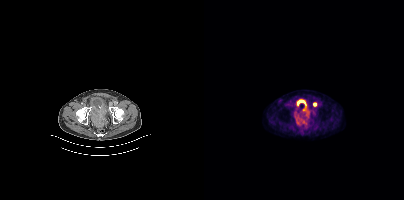
modality: PSMA PET/CT | tracer: 18F-PSMA | view: axial
Coordinates are pixels of the whole 404×200 image, on the PET (right) panel. Small PSMA-avid focus (2 to 4 PET voxels across) near (center x, center y): (315, 104).